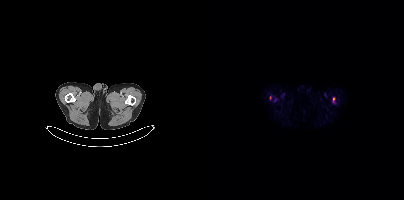
Paired axial CT (left) and PSMA PET (right), 18F tracer. Acquired on Siemens Biograph mCT Flow 20. Slice position z = -1566 mm. PET matrix 200×200, 4.1 mm in-plane voxel size. Coordinates are pixels of the whole 404×200 image, on the PET (right) panel. (showing 1 of 2 foci) PSMA-avid tumor lesion bounding box (x0,y0,x1,y1): [333,97,334,102].